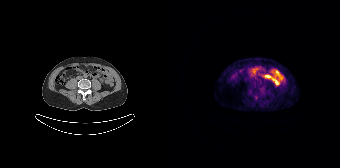
Coordinates are pixels of the whole 340×168 image, on the PET (right) panel. Small PSMA-avid focus (2 to 4 PET voxels across) near (center x, center y): (256, 98).